Paired axial CT (left) and PSMA PET (right), 18F tracer. PET matrix 200×200, 4.1 mm in-plane voxel size.
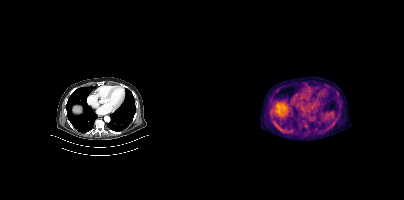
No PSMA-avid tumor lesions on this slice.